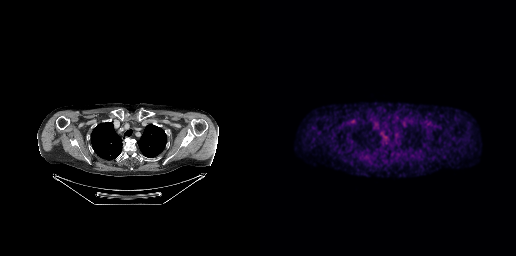
{"modality":"PSMA PET/CT","view":"axial","tracer":"18F","image_size":[516,256],"boxes_on":"pet_panel","coord_format":"x0,y0,x1,y1","psma_avid_lesions":false}